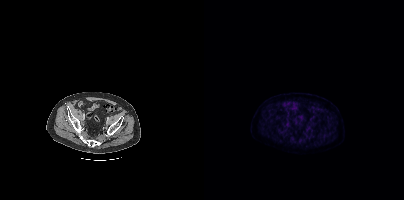
{"modality":"PSMA PET/CT","view":"axial","tracer":"18F-PSMA","image_size":[404,200],"boxes_on":"pet_panel","coord_format":"x0,y0,x1,y1","psma_avid_lesions":false}